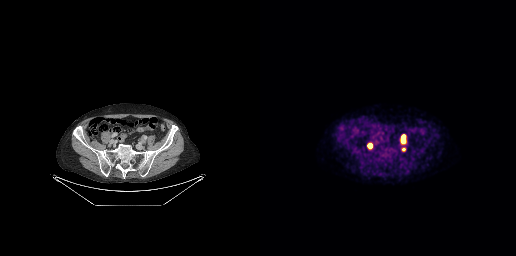
- Two-panel axial: CT | PSMA PET, 18F-PSMA tracer
- acquired on GE Discovery 690
- slice 80 of 263
- PET matrix 256×256, 2.7 mm in-plane voxel size
Findings: Coordinates are pixels of the whole 516×256 image, on the PET (right) panel. PSMA-avid tumor lesion bounding boxes (x1, y1, x2, y2): x1=401 y1=135 x2=405 y2=142 / x1=368 y1=143 x2=372 y2=148. Small PSMA-avid focus (2 to 4 PET voxels across) near (center x, center y): (403, 149).